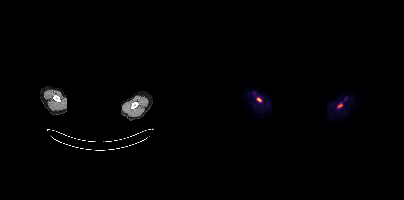
Findings: Coordinates are pixels of the whole 404×200 image, on the PET (right) panel. PSMA-avid tumor lesion bounding box (x1, y1, x2, y2): x1=257 y1=98 x2=261 y2=101. Small PSMA-avid focus (2 to 4 PET voxels across) near (center x, center y): (338, 106).
Technique: Two-panel axial: CT | PSMA PET, 18F-PSMA tracer. slice 340 of 373.
Note: The face region was removed for patient privacy by blanking a rectangle over the head.